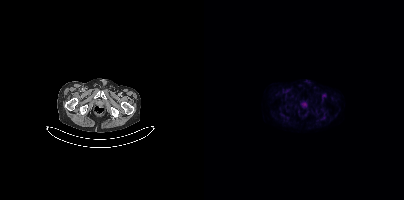
{"modality":"PSMA PET/CT","view":"axial","tracer":"[18F]PSMA-1007","image_size":[404,200],"boxes_on":"pet_panel","coord_format":"x0,y0,x1,y1","psma_avid_lesions":false}